A rectangular privacy mask was applied before release.
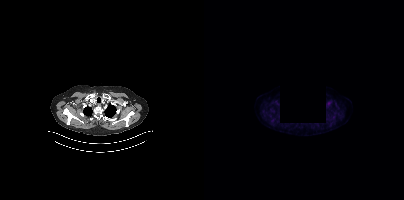
No tumor lesions annotated on this slice.